A black rectangle in this scan is a privacy mask, not anatomy.
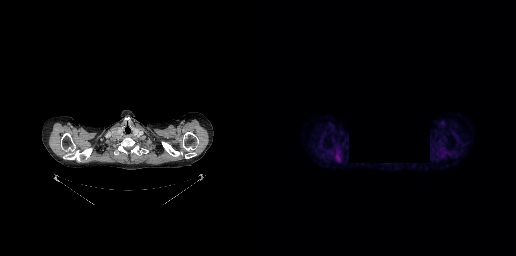
No tumor lesions annotated on this slice.